- Paired axial CT (left) and PSMA PET (right), [18F]PSMA-1007 tracer
- acquired on Siemens Biograph mCT Flow 20
- PET matrix 200×200, 4.1 mm in-plane voxel size
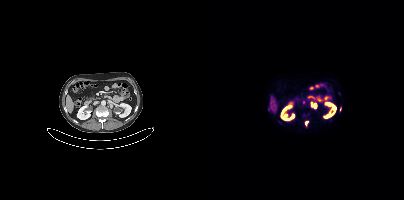
Findings: Coordinates are pixels of the whole 404×200 image, on the PET (right) panel. (showing 3 of 4 foci) PSMA-avid tumor lesion bounding boxes (x0,y0,x1,y1): [311,102,316,108]; [305,121,308,125]. Small PSMA-avid focus (2 to 4 PET voxels across) near (center x, center y): (303, 102).